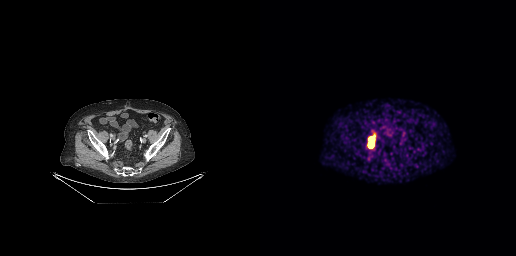
Paired axial CT (left) and PSMA PET (right), 68Ga-PSMA tracer. PET matrix 256×256, 2.7 mm in-plane voxel size.
Coordinates are pixels of the whole 516×256 image, on the PET (right) panel. PSMA-avid tumor lesion bounding boxes:
| # | x0 | y0 | x1 | y1 |
|---|---|---|---|---|
| 1 | 369 | 137 | 373 | 146 |